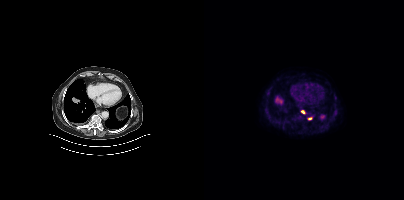
Technique: Two-panel axial: CT | PSMA PET, 18F tracer.
Findings: Coordinates are pixels of the whole 404×200 image, on the PET (right) panel. Small PSMA-avid foci (2 to 4 PET voxels across) near (center x, center y): (302, 112) / (310, 118).